Technique: Two-panel axial: CT | PSMA PET, 18F tracer. slice 219 of 415. PET matrix 200×200, 4.1 mm in-plane voxel size.
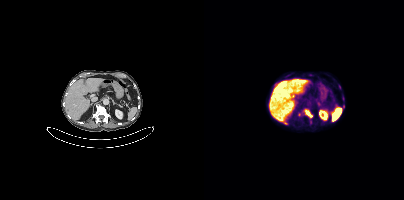
Findings: Coordinates are pixels of the whole 404×200 image, on the PET (right) panel. (showing 1 of 2 foci) PSMA-avid tumor lesion bounding box (x0,y0,x1,y1): [305,110,312,117].